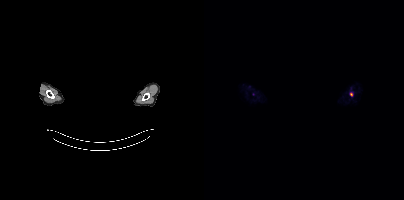
- Left: CT. Right: PSMA PET, same axial level, 18F-PSMA tracer
- acquired on Siemens Biograph mCT Flow 20
- slice position z = -354 mm
- PET matrix 200×200, 4.1 mm in-plane voxel size
- face de-identified by blanking a block of the head
Findings: Coordinates are pixels of the whole 404×200 image, on the PET (right) panel. (showing 1 of 2 foci) Small PSMA-avid focus (2 to 4 PET voxels across) near (center x, center y): (351, 94).